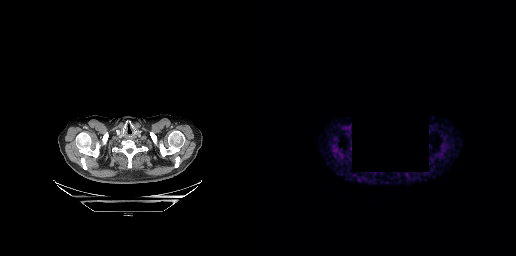
{"modality":"PSMA PET/CT","view":"axial","tracer":"68Ga","image_size":[516,256],"boxes_on":"pet_panel","coord_format":"x0,y0,x1,y1","deidentification":"privacy mask (black rectangle)","psma_avid_lesions":false}